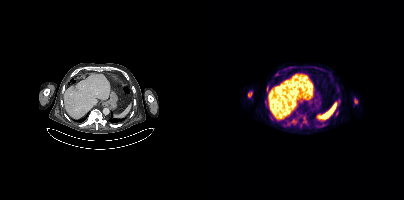
{"modality":"PSMA PET/CT","view":"axial","tracer":"[18F]PSMA-1007","image_size":[404,200],"boxes_on":"pet_panel","coord_format":"x0,y0,x1,y1","partial":true,"lesion_bboxes":[[248,91,252,97],[354,99,357,103]],"small_foci_centers":[[267,88]]}